- Paired axial CT (left) and PSMA PET (right), 18F-PSMA tracer
- acquired on Siemens Biograph mCT Flow 20
- slice 11 of 438
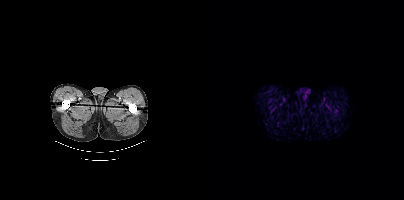
Findings: This slice has no annotated PSMA-avid lesion.